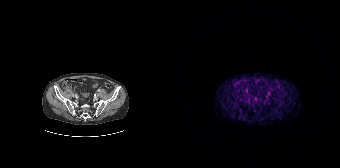
Left: CT. Right: PSMA PET, same axial level, 68Ga-PSMA tracer. Acquired on Siemens Biograph 64-4R TruePoint. This slice has no annotated PSMA-avid lesion.